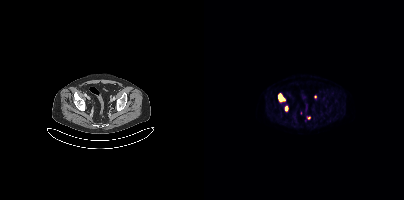
Technique: Paired axial CT (left) and PSMA PET (right), 18F-PSMA tracer. slice 86 of 419.
Findings: Coordinates are pixels of the whole 404×200 image, on the PET (right) panel. (showing 2 of 3 foci) PSMA-avid tumor lesion bounding box (x0, y0)-(x1, y1): (278, 94)-(284, 100). Small PSMA-avid focus (2 to 4 PET voxels across) near (center x, center y): (286, 108).